modality: PSMA PET/CT | tracer: [18F]PSMA-1007 | view: axial | PET matrix: 200×200
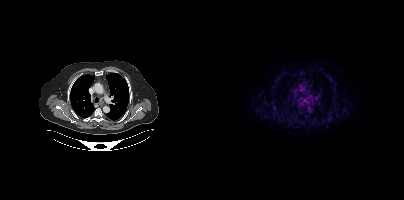
Coordinates are pixels of the whole 404×200 image, on the PET (right) panel. Small PSMA-avid focus (2 to 4 PET voxels across) near (center x, center y): (274, 107).